modality: PSMA PET/CT | tracer: 18F-PSMA | view: axial | PET matrix: 200×200
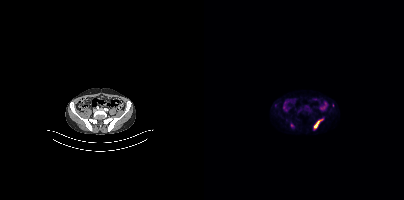
Coordinates are pixels of the whole 404×200 image, on the PET (right) panel. PSMA-avid tumor lesion bounding box (x1, y1, x2, y2): x1=314 y1=119 x2=322 y2=128. Small PSMA-avid focus (2 to 4 PET voxels across) near (center x, center y): (291, 125).